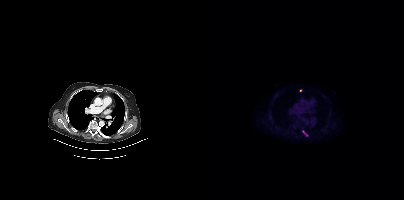
Findings: Coordinates are pixels of the whole 404×200 image, on the PET (right) panel. (showing 1 of 2 foci) Small PSMA-avid focus (2 to 4 PET voxels across) near (center x, center y): (300, 90).
Technique: Paired axial CT (left) and PSMA PET (right), 18F tracer. acquired on Siemens Biograph mCT Flow 20. slice position z = -534 mm. PET matrix 200×200, 4.1 mm in-plane voxel size.